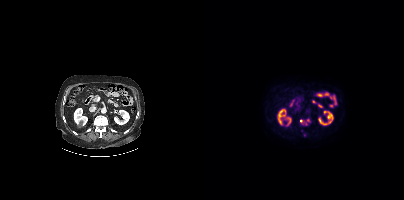
Coordinates are pixels of the whole 404×200 image, on the PET (right) panel. PSMA-avid tumor lesion bounding box (x0, y0)-(x1, y1): (301, 120)-(307, 124).